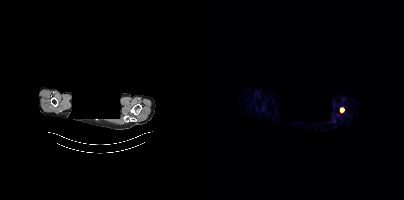
Any black rectangle over the head is a privacy mask, not anatomy.
Coordinates are pixels of the whole 404×200 image, on the PET (right) panel. Small PSMA-avid focus (2 to 4 PET voxels across) near (center x, center y): (341, 109).